Two-panel axial: CT | PSMA PET, 18F tracer. Acquired on Siemens Biograph mCT Flow 20. Slice 158 of 344.
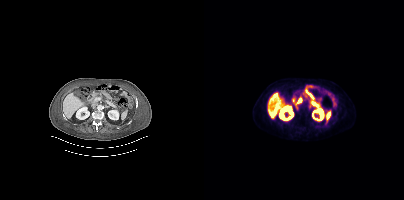
No tumor lesions annotated on this slice.